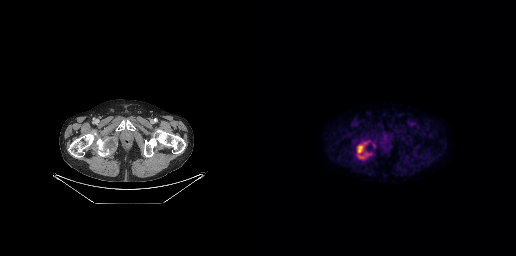
Two-panel axial: CT | PSMA PET, [18F]PSMA-1007 tracer. Slice position z = -888 mm. Coordinates are pixels of the whole 516×256 image, on the PET (right) panel. (showing 1 of 2 foci) PSMA-avid tumor lesion bounding box (x1, y1, x2, y2): x1=357 y1=141 x2=371 y2=158.